Paired axial CT (left) and PSMA PET (right), 18F tracer. Acquired on Siemens Biograph mCT Flow 20. Slice 357 of 963.
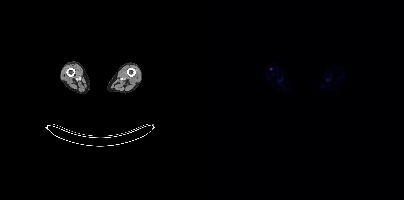
Coordinates are pixels of the whole 404×200 image, on the PET (right) panel. Small PSMA-avid focus (2 to 4 PET voxels across) near (center x, center y): (270, 68).